Left: CT. Right: PSMA PET, same axial level, [18F]PSMA-1007 tracer. A rectangle over the head was blacked out to remove identifiable facial features.
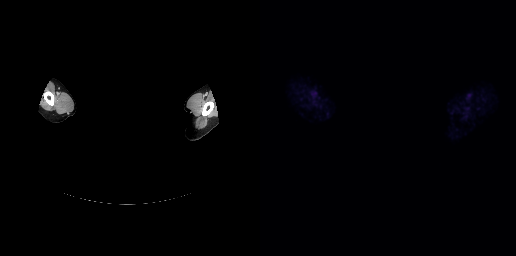
This slice has no annotated PSMA-avid lesion.